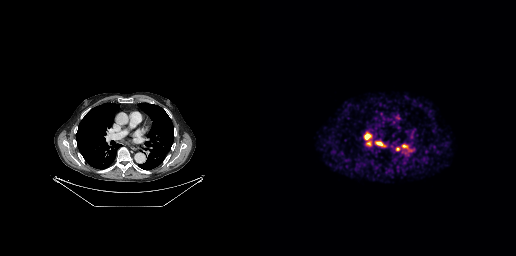
Coordinates are pixels of the whole 516×256 image, on the PET (right) panel. PSMA-avid tumor lesion bounding boxes (partial; 1 more focus not listed):
| # | x0 | y0 | x1 | y1 |
|---|---|---|---|---|
| 1 | 364 | 133 | 371 | 139 |
| 2 | 377 | 142 | 381 | 145 |
Small PSMA-avid foci (2 to 4 PET voxels across) near (center x, center y): (368, 143); (404, 145); (397, 148).
Left: CT. Right: PSMA PET, same axial level, 68Ga-PSMA tracer. PET matrix 256×256, 2.7 mm in-plane voxel size.